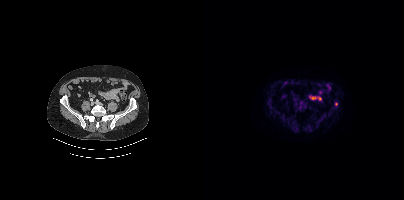
Technique: Two-panel axial: CT | PSMA PET, 18F tracer.
Findings: Coordinates are pixels of the whole 404×200 image, on the PET (right) panel. PSMA-avid tumor lesion bounding boxes (x0,y0,x1,y1): [266,98,273,108] [298,105,304,111] [326,110,331,115]. Small PSMA-avid foci (2 to 4 PET voxels across) near (center x, center y): (277, 111) (317, 123) (336, 103).